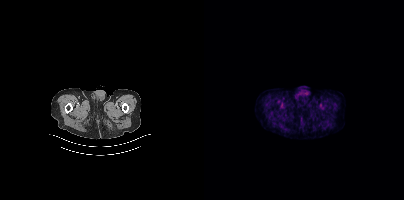
{"image_size":[404,200],"boxes_on":"pet_panel","coord_format":"x0,y0,x1,y1","psma_avid_lesions":false,"modality":"PSMA PET/CT","view":"axial","tracer":"18F"}